modality: PSMA PET/CT | tracer: [68Ga]Ga-PSMA-11 | view: axial | PET matrix: 168×168
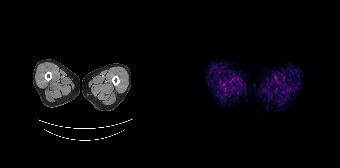
Negative for PSMA-avid disease on this slice.